Left: CT. Right: PSMA PET, same axial level, 18F tracer. Slice 250 of 383.
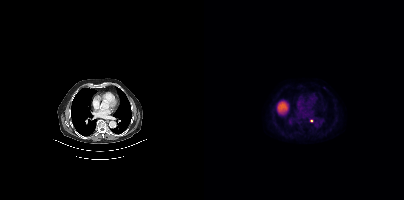
Coordinates are pixels of the whole 404×200 image, on the PET (right) panel. Small PSMA-avid focus (2 to 4 PET voxels across) near (center x, center y): (311, 120).